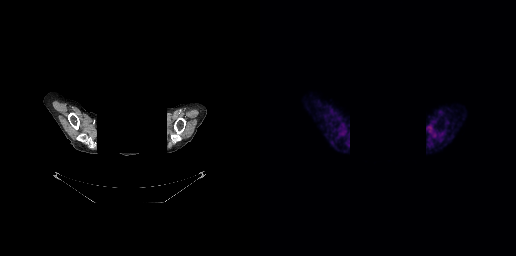
Negative for PSMA-avid disease on this slice. Left: CT. Right: PSMA PET, same axial level, 68Ga tracer. Slice position z = -239 mm. PET matrix 256×256, 2.7 mm in-plane voxel size. An anonymization step blacked out a rectangle over the head in this scan.